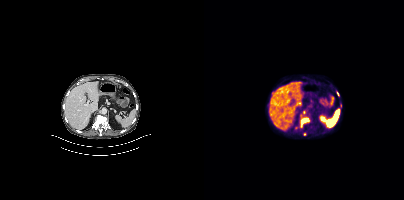
Findings: Coordinates are pixels of the whole 404×200 image, on the PET (right) panel. (showing 4 of 6 foci) PSMA-avid tumor lesion bounding box (x0,y0,x1,y1): [300,116,310,127]. Small PSMA-avid foci (2 to 4 PET voxels across) near (center x, center y): (304, 112) (338, 93) (304, 134).
- Two-panel axial: CT | PSMA PET, 18F-PSMA tracer
- slice 223 of 405